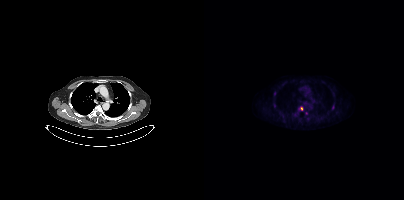
{"modality":"PSMA PET/CT","view":"axial","tracer":"[18F]PSMA-1007","image_size":[404,200],"boxes_on":"pet_panel","coord_format":"x0,y0,x1,y1","partial":true,"lesion_bboxes":[],"small_foci_centers":[[301,108]]}